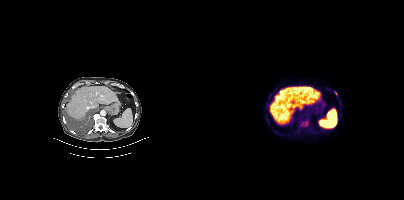
Coordinates are pixels of the whole 404×200 image, on the PET (right) panel. PSMA-avid tumor lesion bounding box (x0,y0,x1,y1): [299,119,308,127]. Small PSMA-avid foci (2 to 4 PET voxels across) near (center x, center y): (336, 93); (267, 119).